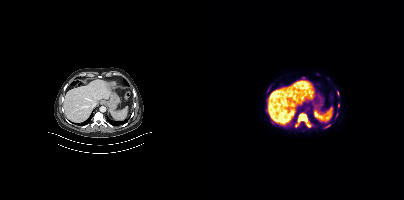
Left: CT. Right: PSMA PET, same axial level, 18F tracer. PET matrix 200×200, 4.1 mm in-plane voxel size.
Coordinates are pixels of the whole 404×200 image, on the PET (right) panel. PSMA-avid tumor lesion bounding boxes (partial; 2 more foci not listed):
| # | x0 | y0 | x1 | y1 |
|---|---|---|---|---|
| 1 | 295 | 114 | 311 | 127 |
| 2 | 325 | 124 | 330 | 127 |
| 3 | 338 | 103 | 339 | 107 |
| 4 | 337 | 91 | 339 | 95 |